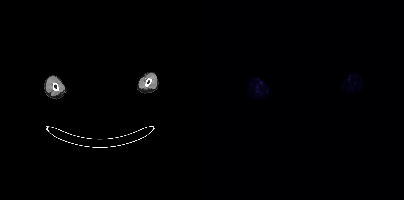
{"modality":"PSMA PET/CT","view":"axial","tracer":"[18F]PSMA-1007","image_size":[404,200],"boxes_on":"pet_panel","coord_format":"x0,y0,x1,y1","de-identification":"rectangular block over head set to black","psma_avid_lesions":false}